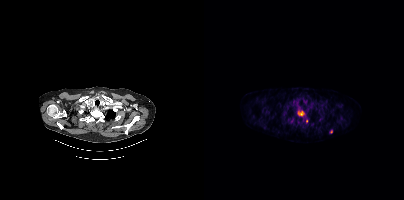
Coordinates are pixels of the whole 404×200 image, on the PET (right) panel. PSMA-avid tumor lesion bounding boxes (x0,y0,x1,y1): [298,111,303,115], [329,129,332,133]. Small PSMA-avid focus (2 to 4 PET voxels across) near (center x, center y): (306, 120).